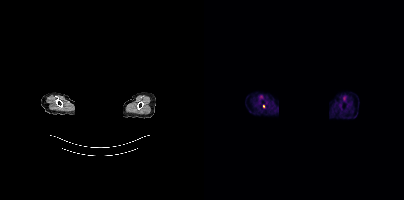
Only PSMA-avid lesion pieces thinner than 2 PET voxels on this slice (not listed).
de-identification: privacy mask over head | modality: PSMA PET/CT | tracer: [18F]PSMA-1007 | view: axial